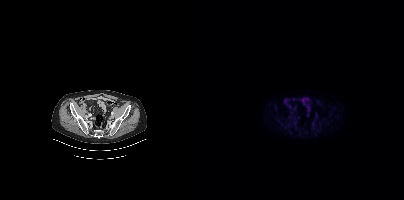
Two-panel axial: CT | PSMA PET, 18F-PSMA tracer. Acquired on Siemens Biograph mCT Flow 20. Slice 108 of 405. No PSMA-avid tumor lesions on this slice.